Paired axial CT (left) and PSMA PET (right), 18F-PSMA tracer. Acquired on Siemens Biograph mCT Flow 20. PET matrix 200×200, 4.1 mm in-plane voxel size.
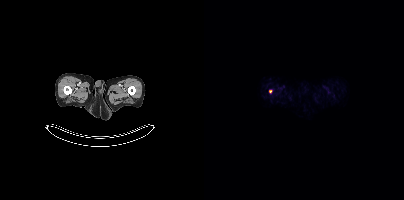
Coordinates are pixels of the whole 404×200 image, on the PET (right) panel. Small PSMA-avid focus (2 to 4 PET voxels across) near (center x, center y): (270, 91).